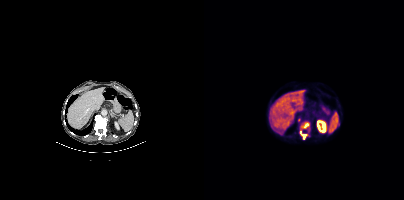
Findings: Coordinates are pixels of the whole 404×200 image, on the PET (right) panel. PSMA-avid tumor lesion bounding box (x0,y0,x1,y1): [300,123,309,138]. Small PSMA-avid focus (2 to 4 PET voxels across) near (center x, center y): (299, 119).
- Paired axial CT (left) and PSMA PET (right), 18F tracer
- acquired on Siemens Biograph mCT Flow 20
- PET matrix 200×200, 4.1 mm in-plane voxel size